- Left: CT. Right: PSMA PET, same axial level, [18F]PSMA-1007 tracer
- PET matrix 256×256, 2.7 mm in-plane voxel size
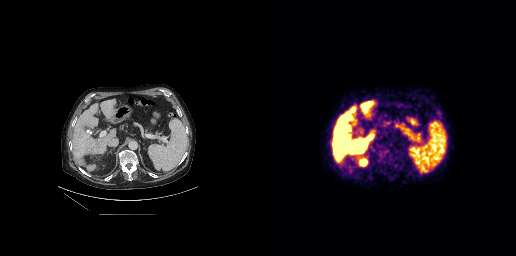
Findings: Coordinates are pixels of the whole 516×256 image, on the PET (right) panel. PSMA-avid tumor lesion bounding boxes (x0, y0)-(x1, y1): (378, 147)-(392, 166); (434, 108)-(442, 118); (380, 169)-(385, 172). Small PSMA-avid focus (2 to 4 PET voxels across) near (center x, center y): (378, 166).